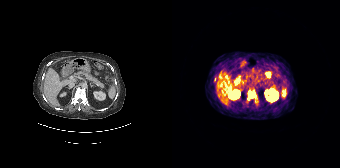
{"modality":"PSMA PET/CT","view":"axial","tracer":"68Ga-PSMA","image_size":[340,168],"boxes_on":"pet_panel","coord_format":"x0,y0,x1,y1","lesion_bboxes":[[247,90,256,100],[214,77,216,81]]}